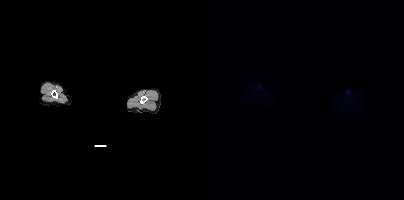
Head region blanked for anonymization (face removed). Two-panel axial: CT | PSMA PET, 18F-PSMA tracer. Slice 397 of 431. Negative for PSMA-avid disease on this slice.